Left: CT. Right: PSMA PET, same axial level, [18F]PSMA-1007 tracer. Slice position z = -1253 mm.
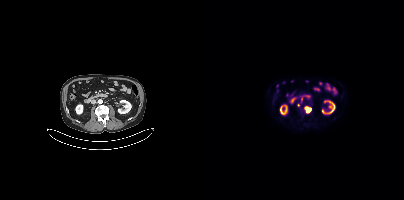
Coordinates are pixels of the whole 404×200 image, on the PET (right) panel. Small PSMA-avid foci (2 to 4 PET voxels across) near (center x, center y): (298, 104) | (301, 100) | (307, 110) | (307, 106).